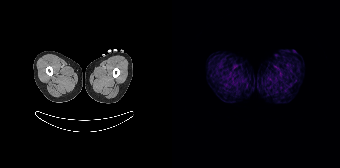
{"modality":"PSMA PET/CT","view":"axial","tracer":"68Ga","image_size":[340,168],"boxes_on":"pet_panel","coord_format":"x0,y0,x1,y1","psma_avid_lesions":false}